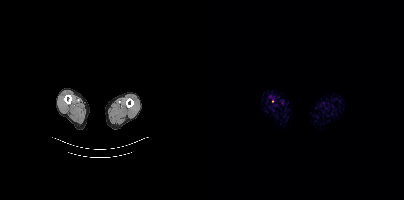
Coordinates are pixels of the whole 404×200 image, on the PET (right) panel. Small PSMA-avid focus (2 to 4 PET voxels across) near (center x, center y): (272, 101). Two-panel axial: CT | PSMA PET, 18F tracer. Slice 2 of 411. PET matrix 200×200, 4.1 mm in-plane voxel size.